Left: CT. Right: PSMA PET, same axial level, 18F tracer. Slice 303 of 454.
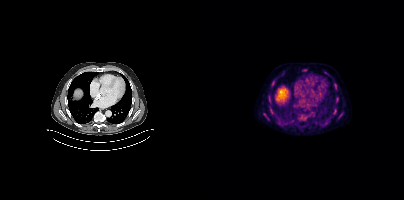
Coordinates are pixels of the whole 404×200 image, on the PET (right) panel. (showing 6 of 8 foci) PSMA-avid tumor lesion bounding boxes (x1, y1, x2, y2): x1=264 y1=113 x2=269 y2=120; x1=302 y1=69 x2=306 y2=71. Small PSMA-avid foci (2 to 4 PET voxels across) near (center x, center y): (335, 110); (336, 88); (282, 74); (325, 72).